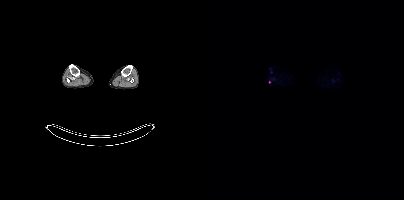
Coordinates are pixels of the whole 404×200 image, on the PET (right) panel. Small PSMA-avid focus (2 to 4 PET voxels across) near (center x, center y): (269, 81).